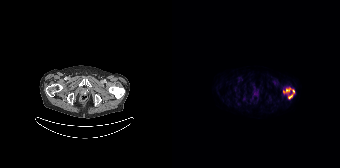
Coordinates are pixels of the whole 340×168 image, on the PET (right) panel. PSMA-avid tumor lesion bounding box (x0,y0,x1,y1): [283,88,294,98].